- Left: CT. Right: PSMA PET, same axial level, [18F]PSMA-1007 tracer
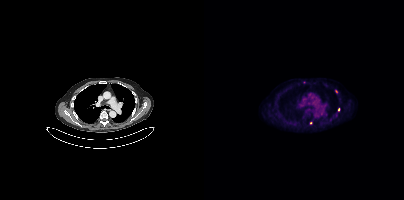
Findings: Coordinates are pixels of the whole 404×200 image, on the PET (right) panel. Small PSMA-avid foci (2 to 4 PET voxels across) near (center x, center y): (338, 109) / (310, 122) / (304, 82).